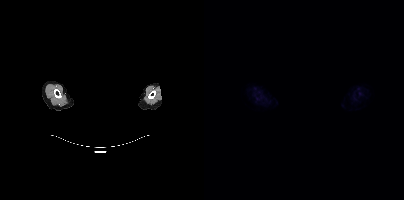
Findings: Negative for PSMA-avid disease on this slice.
- a rectangle over the head was blacked out to remove identifiable facial features
- Left: CT. Right: PSMA PET, same axial level, 18F tracer
- PET matrix 200×200, 4.1 mm in-plane voxel size